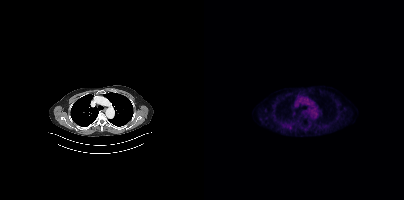
Left: CT. Right: PSMA PET, same axial level, 18F tracer. Coordinates are pixels of the whole 404×200 image, on the PET (right) panel. Small PSMA-avid focus (2 to 4 PET voxels across) near (center x, center y): (289, 126).